modality: PSMA PET/CT | tracer: 18F | view: axial
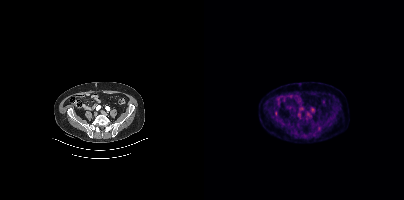
Coordinates are pixels of the whole 404×200 image, on the PET (right) panel. Small PSMA-avid focus (2 to 4 PET voxels across) near (center x, center y): (276, 112).